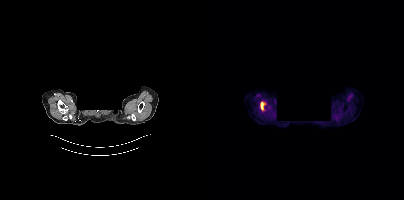
- facial anatomy redacted by setting a rectangular region of the head to black
- Left: CT. Right: PSMA PET, same axial level, 18F tracer
- PET matrix 200×200, 4.1 mm in-plane voxel size
Findings: Coordinates are pixels of the whole 404×200 image, on the PET (right) panel. PSMA-avid tumor lesion bounding box (x0,y0,x1,y1): [261,102,263,109].